Technique: Two-panel axial: CT | PSMA PET, 68Ga tracer. acquired on Siemens Biograph 64-4R TruePoint. slice position z = -406 mm.
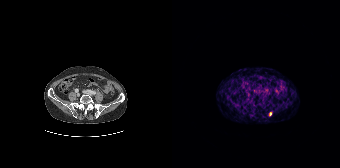
Findings: Coordinates are pixels of the whole 340×168 image, on the PET (right) panel. Small PSMA-avid focus (2 to 4 PET voxels across) near (center x, center y): (270, 113).